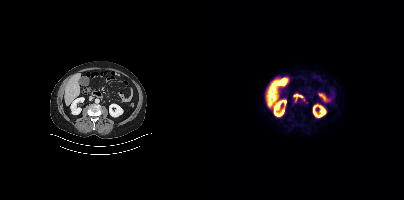
Findings: No tumor lesions annotated on this slice.
Technique: Two-panel axial: CT | PSMA PET, [18F]PSMA-1007 tracer. slice position z = -616 mm. PET matrix 200×200, 4.1 mm in-plane voxel size.